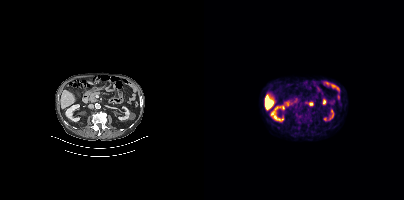
No tumor lesions annotated on this slice. Two-panel axial: CT | PSMA PET, [18F]PSMA-1007 tracer. Slice 172 of 427.